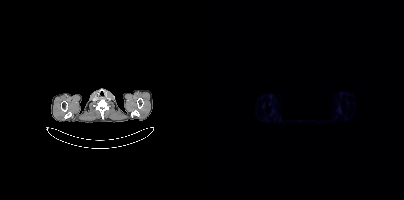
Part of this slice was blanked for de-identification. Left: CT. Right: PSMA PET, same axial level, [68Ga]Ga-PSMA-11 tracer. Acquired on Siemens Biograph mCT Flow 20. PET matrix 200×200, 4.1 mm in-plane voxel size. This slice has no annotated PSMA-avid lesion.